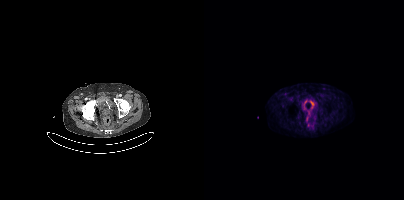
{"modality":"PSMA PET/CT","view":"axial","tracer":"18F","image_size":[404,200],"boxes_on":"pet_panel","coord_format":"x0,y0,x1,y1","partial":true,"lesion_bboxes":[]}